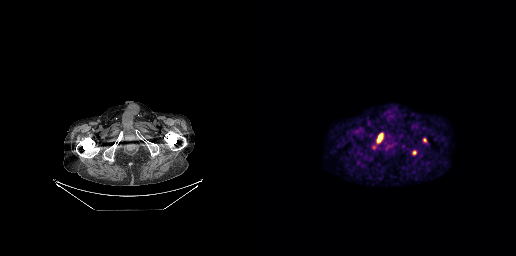
{"modality":"PSMA PET/CT","view":"axial","tracer":"18F-PSMA","image_size":[516,256],"boxes_on":"pet_panel","coord_format":"x0,y0,x1,y1","lesion_bboxes":[[377,133,382,141]],"small_foci_centers":[[414,152],[424,140]]}